- Two-panel axial: CT | PSMA PET, [18F]PSMA-1007 tracer
- acquired on Siemens Biograph mCT Flow 20
- slice position z = -1103 mm
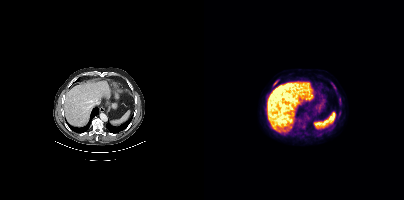
Findings: Coordinates are pixels of the whole 404×200 image, on the PET (right) panel. PSMA-avid tumor lesion bounding box (x0,y0,x1,y1): [331,83,335,88]. Small PSMA-avid focus (2 to 4 PET voxels across) near (center x, center y): (275, 83).